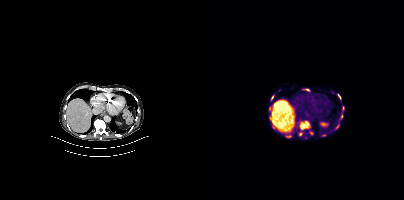
Coordinates are pixels of the whole 404×200 image, on the PET (right) panel. PSMA-avid tumor lesion bounding boxes (x1, y1, x2, y2): x1=300 y1=121 x2=310 y2=129 | x1=272 y1=123 x2=275 y2=129 | x1=337 y1=94 x2=341 y2=99 | x1=340 y1=113 x2=343 y2=119 | x1=342 y1=106 x2=344 y2=111 | x1=286 y1=135 x2=291 y2=137 | x1=305 y1=89 x2=309 y2=90. Small PSMA-avid foci (2 to 4 PET voxels across) near (center x, center y): (300, 133) | (311, 133) | (272, 97) | (269, 108) | (336, 127).